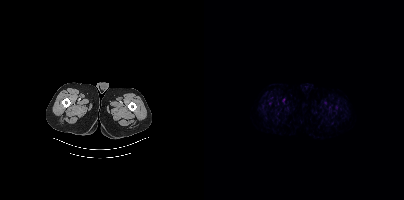
{"modality":"PSMA PET/CT","view":"axial","tracer":"18F-PSMA","image_size":[404,200],"boxes_on":"pet_panel","coord_format":"x0,y0,x1,y1","psma_avid_lesions":false}